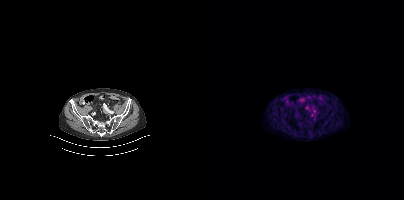
Coordinates are pixels of the whole 404×200 image, on the PET (right) panel. (showing 2 of 3 foci) Small PSMA-avid foci (2 to 4 PET voxels across) near (center x, center y): (314, 110); (306, 107). Left: CT. Right: PSMA PET, same axial level, 68Ga tracer. PET matrix 200×200, 4.1 mm in-plane voxel size.